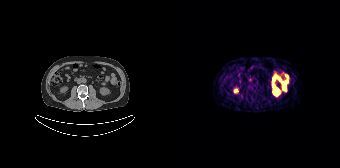
- Two-panel axial: CT | PSMA PET, 68Ga-PSMA tracer
- acquired on Siemens Biograph 64-4R TruePoint
- PET matrix 168×168, 4.1 mm in-plane voxel size
Findings: No PSMA-avid tumor lesions on this slice.